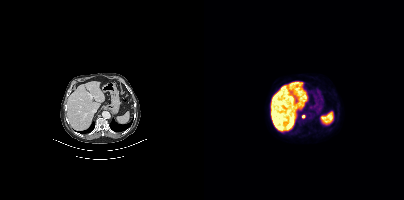
Paired axial CT (left) and PSMA PET (right), 18F-PSMA tracer. Slice 213 of 383. PET matrix 200×200, 4.1 mm in-plane voxel size. Coordinates are pixels of the whole 404×200 image, on the PET (right) panel. PSMA-avid tumor lesion bounding box (x0, y0)-(x1, y1): (301, 115)-(305, 118).